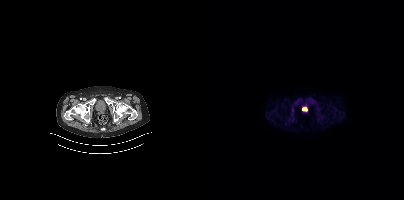
Technique: Two-panel axial: CT | PSMA PET, 18F tracer. slice position z = -1559 mm.
Findings: Coordinates are pixels of the whole 404×200 image, on the PET (right) panel. Small PSMA-avid focus (2 to 4 PET voxels across) near (center x, center y): (304, 109).